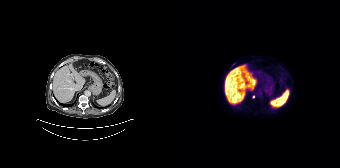
Findings: Coordinates are pixels of the whole 340×168 image, on the PET (right) panel. Small PSMA-avid focus (2 to 4 PET voxels across) near (center x, center y): (253, 96).
- Two-panel axial: CT | PSMA PET, 18F-PSMA tracer
- slice position z = -968 mm
- PET matrix 168×168, 4.1 mm in-plane voxel size